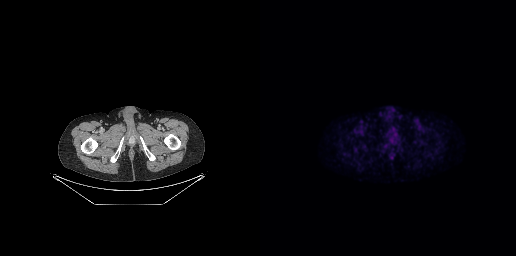
Findings: No tumor lesions annotated on this slice.
Technique: Left: CT. Right: PSMA PET, same axial level, 18F-PSMA tracer. acquired on GE Discovery 690.